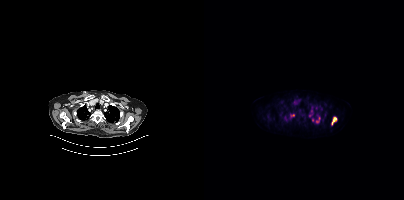
Coordinates are pixels of the whole 404×200 image, on the PET (right) panel. PSMA-avid tumor lesion bounding boxes (partial; 4 more foci not listed):
| # | x0 | y0 | x1 | y1 |
|---|---|---|---|---|
| 1 | 332 | 117 | 336 | 124 |
Small PSMA-avid foci (2 to 4 PET voxels across) near (center x, center y): (292, 115); (317, 121); (309, 115); (312, 119).
Left: CT. Right: PSMA PET, same axial level, [18F]PSMA-1007 tracer. Acquired on Siemens Biograph mCT Flow 20. Slice 340 of 423. PET matrix 200×200, 4.1 mm in-plane voxel size.